Two-panel axial: CT | PSMA PET, 18F-PSMA tracer.
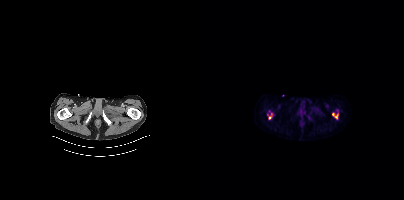
Coordinates are pixels of the whole 404×200 image, on the PET (right) panel. PSMA-avid tumor lesion bounding boxes:
| # | x0 | y0 | x1 | y1 |
|---|---|---|---|---|
| 1 | 267 | 113 | 272 | 119 |
| 2 | 332 | 113 | 338 | 118 |